Left: CT. Right: PSMA PET, same axial level, [18F]PSMA-1007 tracer. Slice position z = 442 mm.
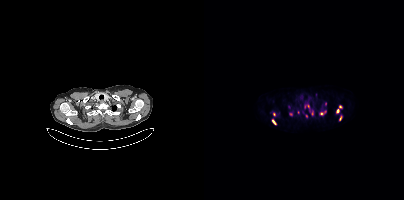
Coordinates are pixels of the whole 404×200 image, on the PET (right) panel. (showing 10 of 12 foci) PSMA-avid tumor lesion bounding boxes (x0, y0)-(x1, y1): (321, 111)-(326, 114); (272, 120)-(275, 124); (339, 116)-(341, 120). Small PSMA-avid foci (2 to 4 PET voxels across) near (center x, center y): (290, 113); (312, 113); (274, 114); (337, 111); (306, 116); (307, 106); (339, 106).